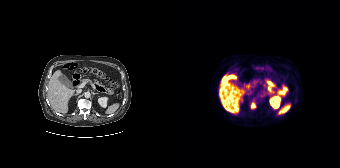
Findings: Coordinates are pixels of the whole 340×168 image, on the PET (right) panel. Small PSMA-avid focus (2 to 4 PET voxels across) near (center x, center y): (253, 105).
Technique: Paired axial CT (left) and PSMA PET (right), 18F tracer.